Left: CT. Right: PSMA PET, same axial level, 68Ga tracer. Acquired on Siemens Biograph 64-4R TruePoint. Slice 94 of 195.
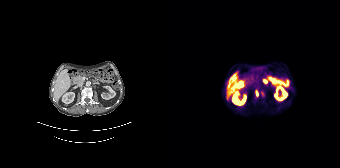
Coordinates are pixels of the whole 340×168 image, on the PET (right) panel. PSMA-avid tumor lesion bounding boxes:
| # | x0 | y0 | x1 | y1 |
|---|---|---|---|---|
| 1 | 255 | 91 | 258 | 95 |
Small PSMA-avid focus (2 to 4 PET voxels across) near (center x, center y): (263, 93).